- privacy masking over the head, with the pixels inside a rectangle set to black
- Paired axial CT (left) and PSMA PET (right), 18F-PSMA tracer
- acquired on Siemens Biograph mCT Flow 20
- slice 408 of 435
- PET matrix 200×200, 4.1 mm in-plane voxel size
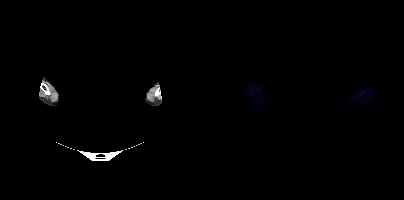
Findings: No PSMA-avid tumor lesions on this slice.